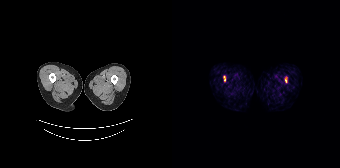
Coordinates are pixels of the whole 340×168 image, on the PET (right) panel. PSMA-avid tumor lesion bounding boxes (x0, y0)-(x1, y1): (224, 76)-(225, 81); (285, 78)-(286, 82).